Left: CT. Right: PSMA PET, same axial level, [18F]PSMA-1007 tracer. PET matrix 200×200, 4.1 mm in-plane voxel size.
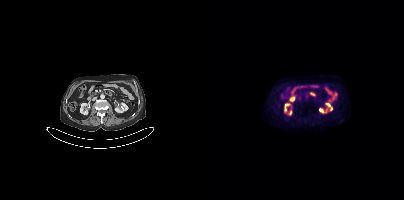
Negative for PSMA-avid disease on this slice.